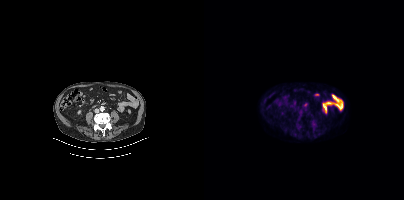
No PSMA-avid tumor lesions on this slice. Two-panel axial: CT | PSMA PET, 18F tracer. Slice position z = -1324 mm. PET matrix 200×200, 4.1 mm in-plane voxel size.